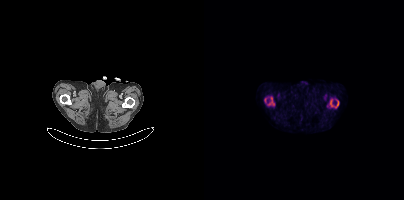
modality: PSMA PET/CT | tracer: 18F | view: axial | PET matrix: 200×200
Coordinates are pixels of the whole 404×200 image, on the PET (right) panel. (showing 4 of 6 foci) PSMA-avid tumor lesion bounding boxes (x0,y0,x1,y1): [335,101,338,107], [271,98,274,104]. Small PSMA-avid foci (2 to 4 PET voxels across) near (center x, center y): (332, 105), (330, 102).